modality: PSMA PET/CT | tracer: 18F-PSMA | view: axial | PET matrix: 256×256
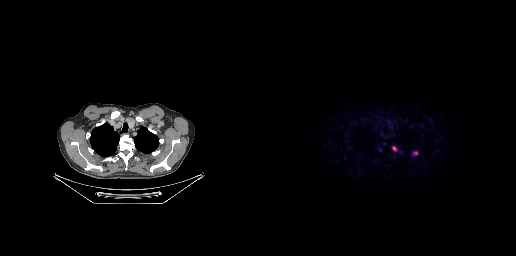
Coordinates are pixels of the whole 516×256 image, on the PET (right) panel. PSMA-avid tumor lesion bounding box (x1, y1, x2, y2): x1=392 y1=146 x2=396 y2=150. Small PSMA-avid focus (2 to 4 PET voxels across) near (center x, center y): (415, 153).